Technique: Left: CT. Right: PSMA PET, same axial level, 68Ga-PSMA tracer. PET matrix 256×256, 2.7 mm in-plane voxel size.
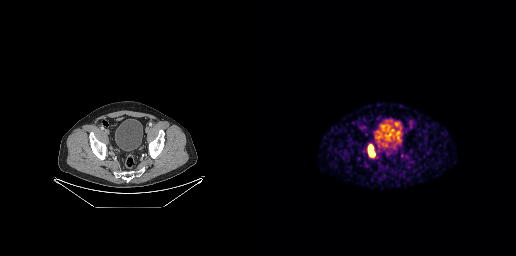
Findings: Coordinates are pixels of the whole 516×256 image, on the PET (right) panel. PSMA-avid tumor lesion bounding box (x0,y0,x1,y1): [368,144,375,157].